- Left: CT. Right: PSMA PET, same axial level, 68Ga tracer
- slice 338 of 429
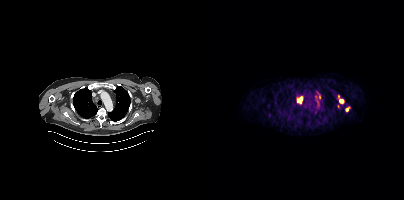
Findings: Coordinates are pixels of the whole 404×200 image, on the PET (right) panel. (showing 4 of 7 foci) PSMA-avid tumor lesion bounding box (x0,y0,x1,y1): [297,97,302,102]. Small PSMA-avid foci (2 to 4 PET voxels across) near (center x, center y): (341, 101); (316, 98); (346, 109).